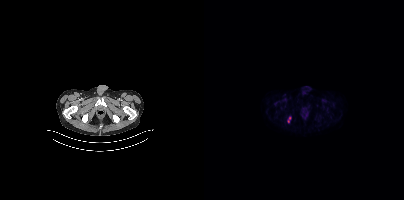
{"modality":"PSMA PET/CT","view":"axial","tracer":"18F-PSMA","image_size":[404,200],"boxes_on":"pet_panel","coord_format":"x0,y0,x1,y1","lesion_bboxes":[[288,117,290,122]]}